Paired axial CT (left) and PSMA PET (right), [18F]PSMA-1007 tracer. Acquired on Siemens Biograph 64-4R TruePoint.
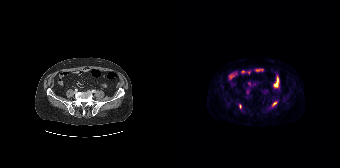
Coordinates are pixels of the whole 340×168 image, on the PET (right) panel. Small PSMA-avid foci (2 to 4 PET voxels across) near (center x, center y): (274, 103); (240, 106).